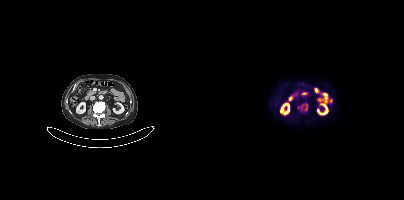
{"image_size":[404,200],"boxes_on":"pet_panel","coord_format":"x0,y0,x1,y1","lesion_bboxes":[[298,104,307,110]],"modality":"PSMA PET/CT","view":"axial","tracer":"18F-PSMA"}